- Left: CT. Right: PSMA PET, same axial level, 18F-PSMA tracer
- PET matrix 200×200, 4.1 mm in-plane voxel size
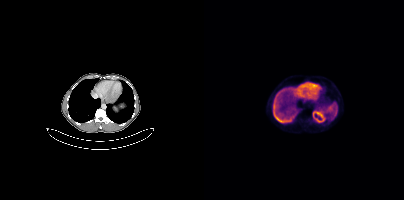
Findings: No PSMA-avid tumor lesions on this slice.